modality: PSMA PET/CT | tracer: [18F]PSMA-1007 | view: axial | de-identification: rectangular block over head set to black
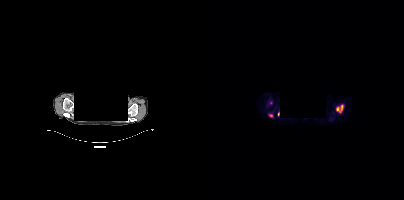
Coordinates are pixels of the whole 404×200 image, on the PET (right) panel. (showing 2 of 3 foci) PSMA-avid tumor lesion bounding boxes (x0,y0,x1,y1): [336,105,343,112], [269,114,273,117].